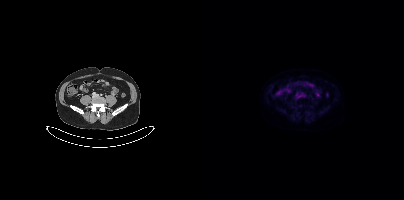
No PSMA-avid tumor lesions on this slice. Left: CT. Right: PSMA PET, same axial level, 18F tracer. Slice 136 of 423. PET matrix 200×200, 4.1 mm in-plane voxel size.